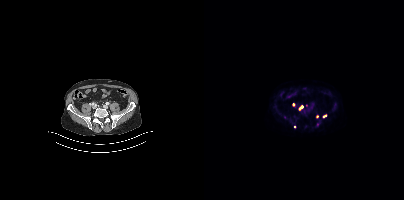
- Paired axial CT (left) and PSMA PET (right), [18F]PSMA-1007 tracer
- acquired on Siemens Biograph mCT Flow 20
- slice 128 of 421
Findings: Coordinates are pixels of the whole 404×200 image, on the PET (right) panel. (showing 3 of 5 foci) PSMA-avid tumor lesion bounding box (x0,y0,x1,y1): [299,105,303,109]. Small PSMA-avid foci (2 to 4 PET voxels across) near (center x, center y): (325, 115), (317, 124).